Facial anatomy redacted by setting a rectangular region of the head to black. Two-panel axial: CT | PSMA PET, [18F]PSMA-1007 tracer. PET matrix 200×200, 4.1 mm in-plane voxel size.
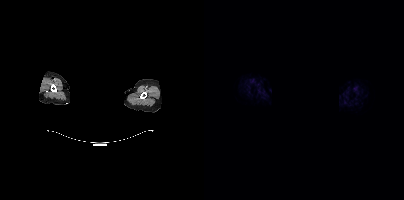
This slice has no annotated PSMA-avid lesion.